modality: PSMA PET/CT | tracer: 18F-PSMA | view: axial | PET matrix: 200×200
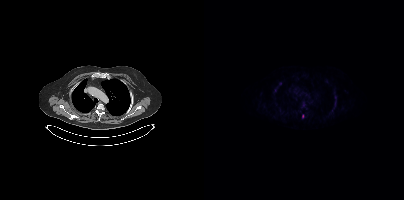
Coordinates are pixels of the whole 404×200 image, on the PET (right) panel. Small PSMA-avid focus (2 to 4 PET voxels across) near (center x, center y): (302, 116).